modality: PSMA PET/CT | tracer: 18F-PSMA | view: axial
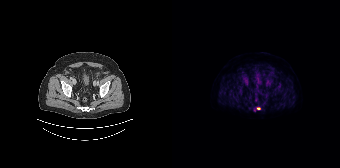
Coordinates are pixels of the whole 340×168 image, on the PET (right) panel. Small PSMA-avid focus (2 to 4 PET voxels across) near (center x, center y): (258, 108).